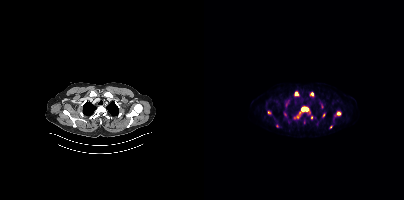
Coordinates are pixels of the whole 404×200 image, on the PET (right) panel. (showing 10 of 14 foci) PSMA-avid tumor lesion bounding boxes (x0, y0)-(x1, y1): (301, 107)-(308, 111) | (294, 112)-(300, 118). Small PSMA-avid foci (2 to 4 PET voxels across) near (center x, center y): (338, 113) | (296, 93) | (286, 104) | (312, 94) | (269, 112) | (311, 117) | (323, 115) | (330, 127). Two-panel axial: CT | PSMA PET, 18F-PSMA tracer. Slice 337 of 429. PET matrix 200×200, 4.1 mm in-plane voxel size.